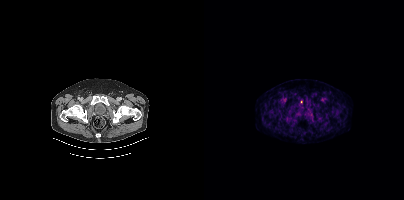
Findings: Coordinates are pixels of the whole 404×200 image, on the PET (right) panel. Small PSMA-avid focus (2 to 4 PET voxels across) near (center x, center y): (301, 101).
- Paired axial CT (left) and PSMA PET (right), 18F-PSMA tracer
- slice 99 of 454